modality: PSMA PET/CT | tracer: 18F | view: axial | PET matrix: 200×200
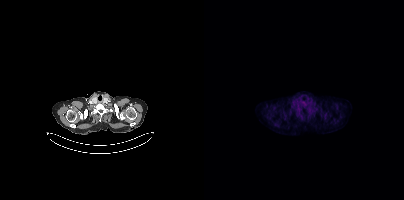
No tumor lesions annotated on this slice.